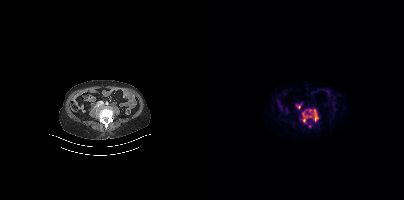
Two-panel axial: CT | PSMA PET, 68Ga tracer. Slice 137 of 397. Coordinates are pixels of the whole 404×200 image, on the PET (right) panel. (showing 4 of 5 foci) PSMA-avid tumor lesion bounding boxes (x0,y0,x1,y1): [301,109,318,122]; [296,105,300,107]. Small PSMA-avid foci (2 to 4 PET voxels across) near (center x, center y): (310, 110); (309, 126).